modality: PSMA PET/CT | tracer: 68Ga | view: axial
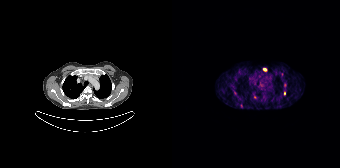
Coordinates are pixels of the whole 340×168 image, on the PET (right) panel. (showing 3 of 4 foci) PSMA-avid tumor lesion bounding box (x0,y0,x1,y1): [284,91,285,95]. Small PSMA-avid foci (2 to 4 PET voxels across) near (center x, center y): (265, 69); (255, 97).